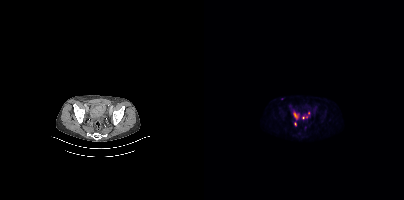
modality: PSMA PET/CT | tracer: [18F]PSMA-1007 | view: axial | PET matrix: 200×200
Coordinates are pixels of the whole 404×200 image, on the PET (right) panel. PSMA-avid tumor lesion bounding box (x0, y0)-(x1, y1): (293, 112)-(298, 118). Small PSMA-avid foci (2 to 4 PET voxels across) near (center x, center y): (295, 123); (303, 117); (308, 112); (306, 116).